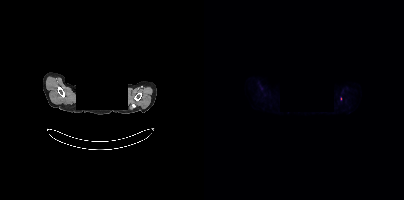
De-identified by setting a box covering the face to black before release.
Only PSMA-avid lesion pieces thinner than 2 PET voxels on this slice (not listed).